Technique: Paired axial CT (left) and PSMA PET (right), 18F tracer. acquired on Siemens Biograph mCT Flow 20. slice position z = -776 mm. PET matrix 200×200, 4.1 mm in-plane voxel size.
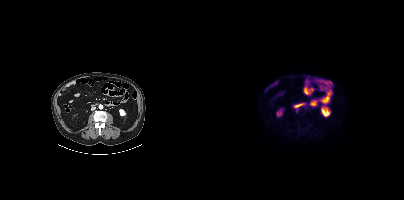
Findings: No PSMA-avid tumor lesions on this slice.